- Paired axial CT (left) and PSMA PET (right), 18F-PSMA tracer
- slice position z = -594 mm
- PET matrix 200×200, 4.1 mm in-plane voxel size
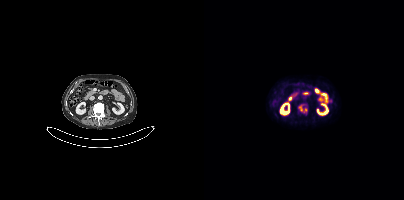
Findings: Coordinates are pixels of the whole 404×200 image, on the PET (right) panel. PSMA-avid tumor lesion bounding box (x1, y1, x2, y2): x1=298 y1=104 x2=307 y2=113.